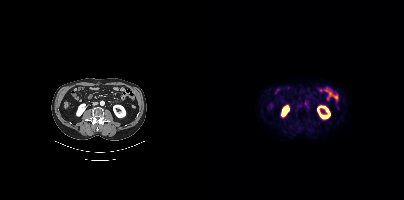
modality: PSMA PET/CT | tracer: 18F-PSMA | view: axial | PET matrix: 200×200
This slice has no annotated PSMA-avid lesion.